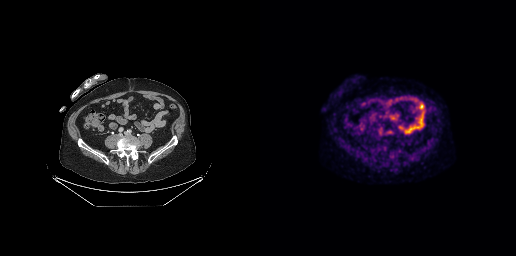
Two-panel axial: CT | PSMA PET, [18F]PSMA-1007 tracer. Acquired on GE Discovery 690. PET matrix 256×256, 2.7 mm in-plane voxel size. Negative for PSMA-avid disease on this slice.